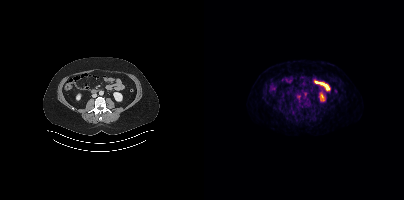
{"modality":"PSMA PET/CT","view":"axial","tracer":"18F","image_size":[404,200],"boxes_on":"pet_panel","coord_format":"x0,y0,x1,y1","psma_avid_lesions":false}